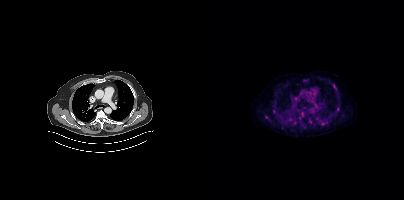
{"image_size":[404,200],"boxes_on":"pet_panel","coord_format":"x0,y0,x1,y1","partial":true,"lesion_bboxes":[[308,119,312,123],[301,112,303,116],[337,107,339,111]],"small_foci_centers":[[323,123],[333,86],[266,116],[299,118]],"modality":"PSMA PET/CT","view":"axial","tracer":"18F"}